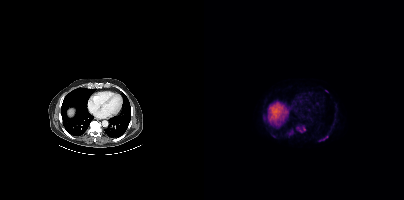
Technique: Paired axial CT (left) and PSMA PET (right), 18F tracer. acquired on Siemens Biograph mCT Flow 20. slice 358 of 508.
Findings: Coordinates are pixels of the whole 404×200 image, on the PET (right) panel. (showing 2 of 4 foci) PSMA-avid tumor lesion bounding box (x1, y1, x2, y2): x1=297 y1=126 x2=305 y2=132. Small PSMA-avid focus (2 to 4 PET voxels across) near (center x, center y): (324, 138).